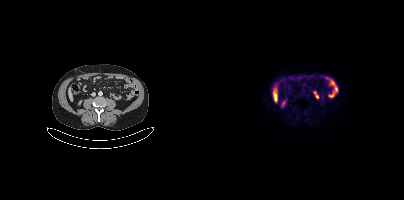
This slice has no annotated PSMA-avid lesion.